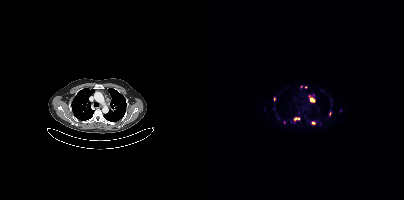
Coordinates are pixels of the whole 404×200 image, on the PET (right) panel. (showing 6 of 12 foci) PSMA-avid tumor lesion bounding boxes (x0, y0)-(x1, y1): (310, 98)-(314, 101); (294, 117)-(299, 122). Small PSMA-avid foci (2 to 4 PET voxels across) near (center x, center y): (301, 86); (330, 113); (313, 123); (309, 95).
modality: PSMA PET/CT | tracer: 68Ga | view: axial